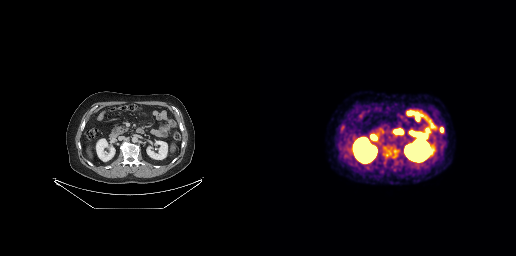
Coordinates are pixels of the whole 516×256 image, on the PET (right) panel. PSMA-avid tumor lesion bounding boxes:
| # | x0 | y0 | x1 | y1 |
|---|---|---|---|---|
| 1 | 440 | 127 | 443 | 132 |
Paired axial CT (left) and PSMA PET (right), 18F-PSMA tracer. Slice position z = -449 mm.